modality: PSMA PET/CT | tracer: 18F | view: axial
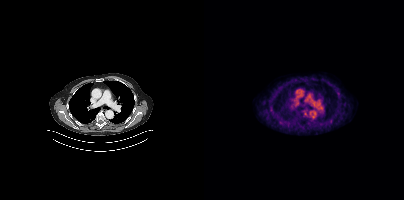
Only PSMA-avid lesion pieces thinner than 2 PET voxels on this slice (not listed).